Paired axial CT (left) and PSMA PET (right), [18F]PSMA-1007 tracer. Acquired on Siemens Biograph mCT Flow 20. PET matrix 200×200, 4.1 mm in-plane voxel size.
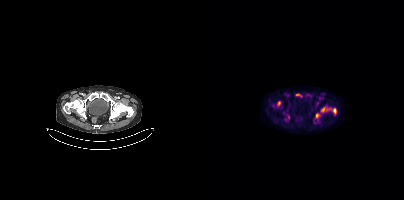
Coordinates are pixels of the whole 404×200 image, on the PET (right) panel. PSMA-avid tumor lesion bounding boxes:
| # | x0 | y0 | x1 | y1 |
|---|---|---|---|---|
| 1 | 333 | 108 | 336 | 113 |
Small PSMA-avid foci (2 to 4 PET voxels across) near (center x, center y): (322, 109); (317, 115); (279, 103).